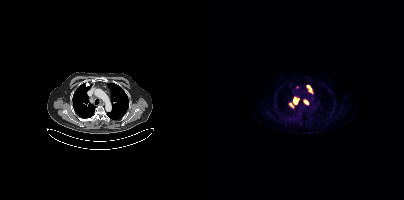
{"image_size":[404,200],"boxes_on":"pet_panel","coord_format":"x0,y0,x1,y1","lesion_bboxes":[[294,98,298,103],[304,100,308,104]],"modality":"PSMA PET/CT","view":"axial","tracer":"18F"}